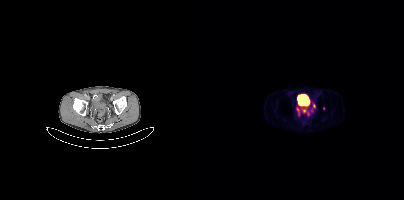
{"modality":"PSMA PET/CT","view":"axial","tracer":"[68Ga]Ga-PSMA-11","image_size":[404,200],"boxes_on":"pet_panel","coord_format":"x0,y0,x1,y1","partial":true,"lesion_bboxes":[[296,107,299,115],[301,108,306,112],[313,103,315,107]]}